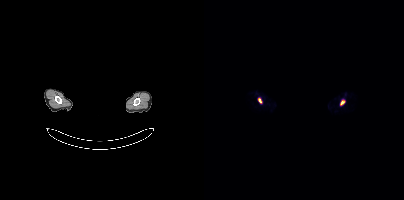
Two-panel axial: CT | PSMA PET, 68Ga tracer. Acquired on Siemens Biograph mCT Flow 20. Slice position z = -505 mm. The face region was removed for patient privacy by blanking a rectangle over the head. Coordinates are pixels of the whole 404×200 image, on the PET (right) panel. PSMA-avid tumor lesion bounding boxes (x1, y1, x2, y2): x1=340 y1=100 x2=344 y2=104; x1=258 y1=98 x2=261 y2=102.